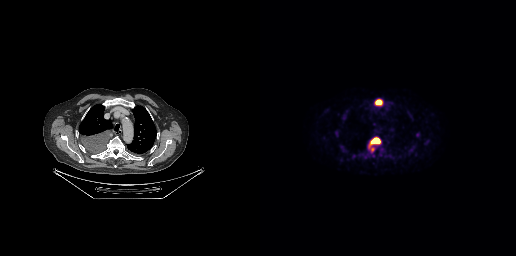
Findings: Coordinates are pixels of the whole 516×256 image, on the PET (right) panel. PSMA-avid tumor lesion bounding boxes (x0,y0,x1,y1): [368,136,381,150]; [374,99,383,106].
Technique: Paired axial CT (left) and PSMA PET (right), 18F-PSMA tracer. PET matrix 256×256, 2.7 mm in-plane voxel size.